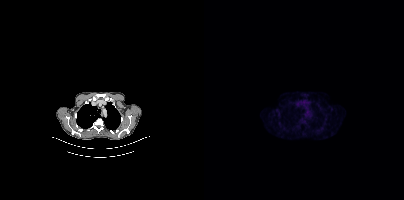
No tumor lesions annotated on this slice.